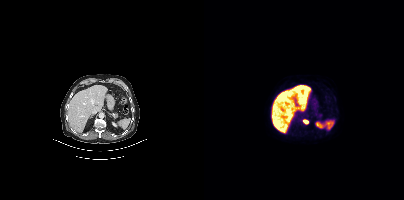
Coordinates are pixels of the whole 404×200 image, on the PET (right) panel. PSMA-avid tumor lesion bounding box (x0,y0,x1,y1): [304,120,308,123].
modality: PSMA PET/CT | tracer: [18F]PSMA-1007 | view: axial | PET matrix: 200×200